- Two-panel axial: CT | PSMA PET, 18F-PSMA tracer
- acquired on Siemens Biograph mCT Flow 20
- slice 123 of 393
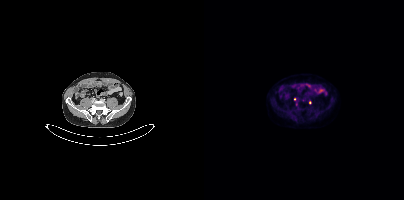
Findings: Coordinates are pixels of the whole 404×200 image, on the PET (right) panel. Small PSMA-avid foci (2 to 4 PET voxels across) near (center x, center y): (294, 99) (309, 102).